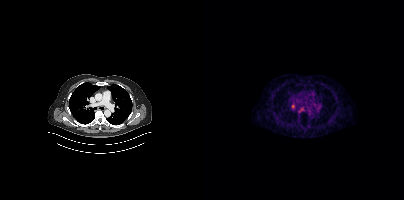
Technique: Two-panel axial: CT | PSMA PET, [68Ga]Ga-PSMA-11 tracer. acquired on Siemens Biograph mCT Flow 20. slice position z = -765 mm.
Findings: Coordinates are pixels of the whole 404×200 image, on the PET (right) panel. PSMA-avid tumor lesion bounding box (x0, y0)-(x1, y1): (292, 104)-(294, 108).